- Paired axial CT (left) and PSMA PET (right), [18F]PSMA-1007 tracer
- PET matrix 168×168, 4.1 mm in-plane voxel size
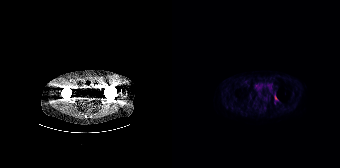
Findings: Coordinates are pixels of the whole 340×168 image, on the PET (right) panel. PSMA-avid tumor lesion bounding box (x0, y0)-(x1, y1): (275, 95)-(277, 99).